modality: PSMA PET/CT | tracer: 18F | view: axial
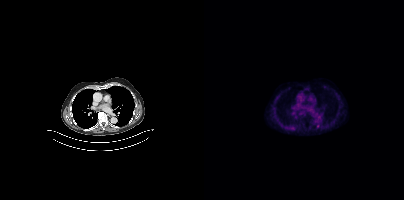
Coordinates are pixels of the whole 404×200 image, on the PET (right) panel. Small PSMA-avid focus (2 to 4 PET voxels across) near (center x, center y): (318, 125).